- Two-panel axial: CT | PSMA PET, 18F-PSMA tracer
- acquired on Siemens Biograph mCT Flow 20
- slice position z = -928 mm
- PET matrix 200×200, 4.1 mm in-plane voxel size
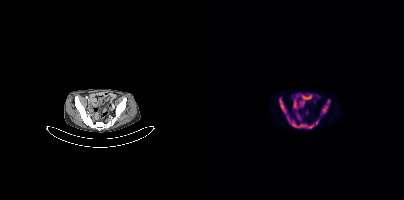
Findings: Coordinates are pixels of the whole 404×200 image, on the PET (right) panel. (showing 4 of 5 foci) PSMA-avid tumor lesion bounding boxes (x0, y0)-(x1, y1): (287, 115)-(314, 128) / (322, 99)-(330, 113) / (279, 98)-(286, 113). Small PSMA-avid focus (2 to 4 PET voxels across) near (center x, center y): (317, 122).